Left: CT. Right: PSMA PET, same axial level, 18F-PSMA tracer. Acquired on Siemens Biograph mCT Flow 20. PET matrix 200×200, 4.1 mm in-plane voxel size.
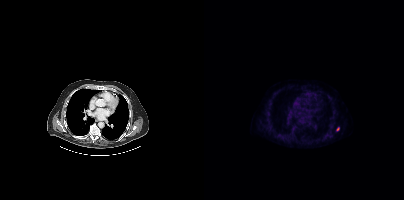
Coordinates are pixels of the whole 404×200 image, on the PET (right) panel. Small PSMA-avid focus (2 to 4 PET voxels across) near (center x, center y): (337, 129).